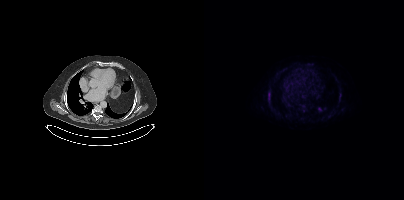
Coordinates are pixels of the whole 404×200 image, on the PET (right) panel. PSMA-avid tumor lesion bounding box (x1, y1, x2, y2): x1=268 y1=92 x2=270 y2=97.
modality: PSMA PET/CT | tracer: 18F-PSMA | view: axial